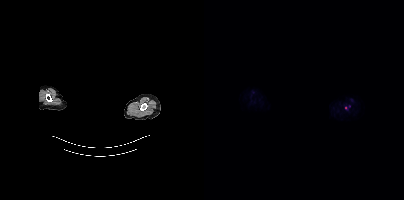
Findings: Coordinates are pixels of the whole 404×200 image, on the PET (right) panel. Small PSMA-avid focus (2 to 4 PET voxels across) near (center x, center y): (345, 107).
Technique: Left: CT. Right: PSMA PET, same axial level, 18F tracer. slice 412 of 444.
Note: Facial anatomy redacted by setting a rectangular region of the head to black.